Two-panel axial: CT | PSMA PET, 18F tracer. Slice position z = -385 mm.
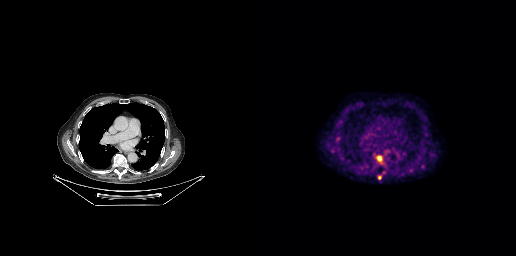
Coordinates are pixels of the whole 516×256 image, on the PET (right) panel. PSMA-avid tumor lesion bounding box (x0, y0)-(x1, y1): (377, 156)-(382, 163). Small PSMA-avid focus (2 to 4 PET voxels across) near (center x, center y): (380, 176).